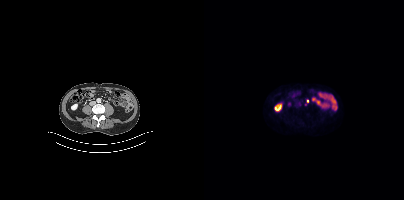
Left: CT. Right: PSMA PET, same axial level, 18F tracer. Acquired on Siemens Biograph mCT Flow 20.
Coordinates are pixels of the whole 404×200 image, on the PET (right) panel. PSMA-avid tumor lesion bounding boxes:
| # | x0 | y0 | x1 | y1 |
|---|---|---|---|---|
| 1 | 305 | 100 | 308 | 105 |